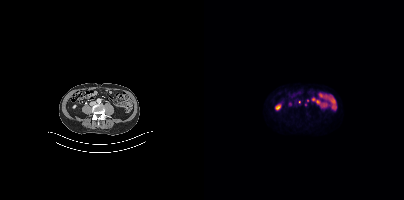
Two-panel axial: CT | PSMA PET, 18F-PSMA tracer. Coordinates are pixels of the whole 404×200 image, on the PET (right) panel. (showing 2 of 3 foci) Small PSMA-avid foci (2 to 4 PET voxels across) near (center x, center y): (305, 104); (299, 101).